Technique: Two-panel axial: CT | PSMA PET, 18F tracer.
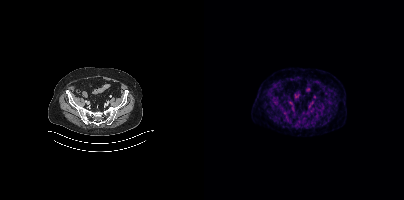
Findings: No PSMA-avid tumor lesions on this slice.